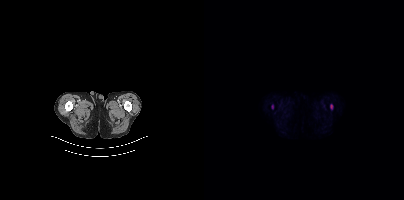
modality: PSMA PET/CT | tracer: [18F]PSMA-1007 | view: axial
Coordinates are pixels of the whole 404×200 image, on the PET (right) panel. Small PSMA-avid foci (2 to 4 PET voxels across) near (center x, center y): (331, 106); (272, 106).